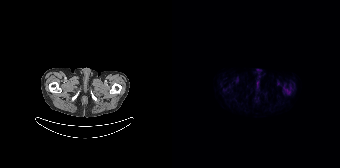
{"image_size":[340,168],"boxes_on":"pet_panel","coord_format":"x0,y0,x1,y1","psma_avid_lesions":false,"modality":"PSMA PET/CT","view":"axial","tracer":"18F-PSMA"}